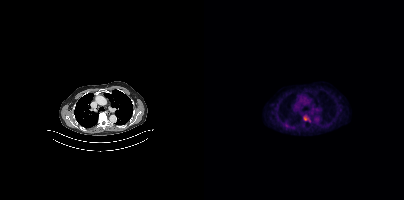
Findings: Coordinates are pixels of the whole 404×200 image, on the PET (right) panel. PSMA-avid tumor lesion bounding box (x1, y1, x2, y2): x1=304 y1=116 x2=309 y2=120.
Technique: Two-panel axial: CT | PSMA PET, 18F-PSMA tracer. acquired on Siemens Biograph mCT Flow 20. slice position z = -465 mm.